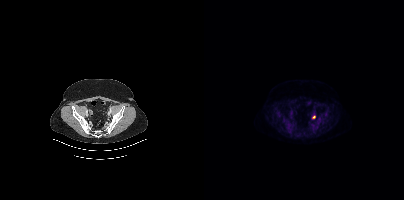
Findings: Coordinates are pixels of the whole 404×200 image, on the PET (right) panel. Small PSMA-avid focus (2 to 4 PET voxels across) near (center x, center y): (314, 117).
- Two-panel axial: CT | PSMA PET, [18F]PSMA-1007 tracer
- PET matrix 200×200, 4.1 mm in-plane voxel size